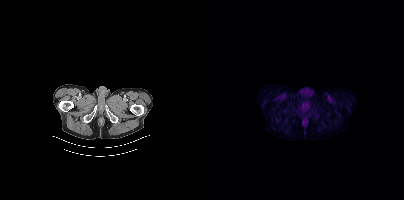
Technique: Paired axial CT (left) and PSMA PET (right), 18F tracer. slice position z = -76 mm.
Findings: No tumor lesions annotated on this slice.